modality: PSMA PET/CT | tracer: 18F-PSMA | view: axial | PET matrix: 256×256
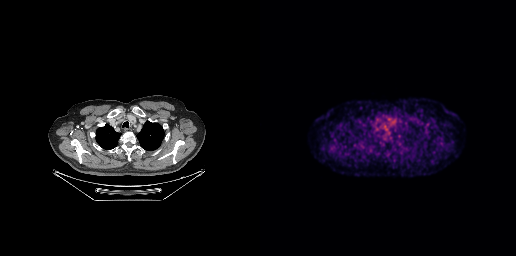
No tumor lesions annotated on this slice.